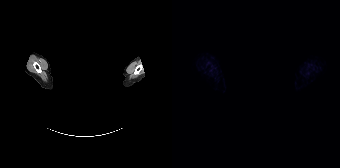
redaction: rectangular block over head set to black | modality: PSMA PET/CT | tracer: 18F-PSMA | view: axial | PET matrix: 168×168
No PSMA-avid tumor lesions on this slice.